Paired axial CT (left) and PSMA PET (right), 18F-PSMA tracer. Acquired on Siemens Biograph mCT Flow 20. PET matrix 200×200, 4.1 mm in-plane voxel size.
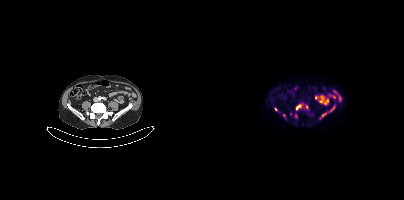
Coordinates are pixels of the whole 404×200 image, on the PET (right) panel. (showing 4 of 6 foci) PSMA-avid tumor lesion bounding boxes (x0,y0,x1,y1): [321,105,335,117], [296,104,301,110], [274,107,277,111]. Small PSMA-avid focus (2 to 4 PET voxels across) near (center x, center y): (306, 107).